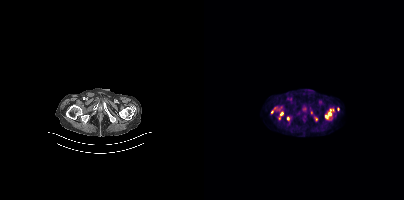
{"modality":"PSMA PET/CT","view":"axial","tracer":"18F-PSMA","image_size":[404,200],"boxes_on":"pet_panel","coord_format":"x0,y0,x1,y1","lesion_bboxes":[],"small_foci_centers":[[281,113],[272,112]]}